An anonymization step blacked out a rectangle over the head in this scan. Left: CT. Right: PSMA PET, same axial level, 68Ga-PSMA tracer. Slice position z = -1028 mm. PET matrix 200×200, 4.1 mm in-plane voxel size.
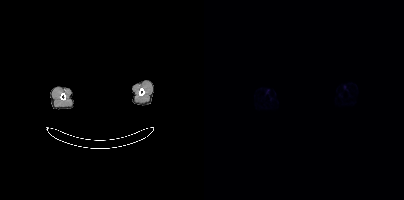
Negative for PSMA-avid disease on this slice.